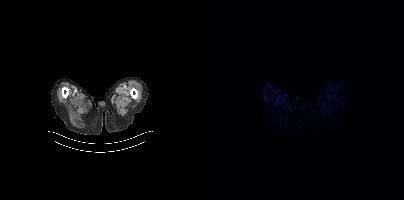
- Two-panel axial: CT | PSMA PET, [18F]PSMA-1007 tracer
- slice position z = -1074 mm
- PET matrix 200×200, 4.1 mm in-plane voxel size
Findings: No tumor lesions annotated on this slice.